- Left: CT. Right: PSMA PET, same axial level, 18F tracer
- acquired on Siemens Biograph mCT Flow 20
- PET matrix 200×200, 4.1 mm in-plane voxel size
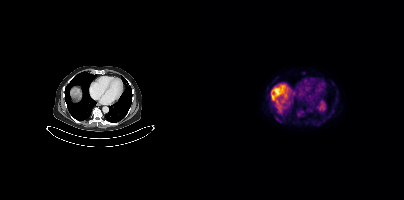
Findings: Coordinates are pixels of the whole 404×200 image, on the PET (right) panel. PSMA-avid tumor lesion bounding boxes (x0, y0)-(x1, y1): (272, 90)-(277, 96) | (298, 111)-(301, 115).